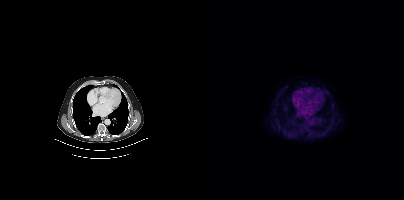
No tumor lesions annotated on this slice.
modality: PSMA PET/CT | tracer: 18F-PSMA | view: axial